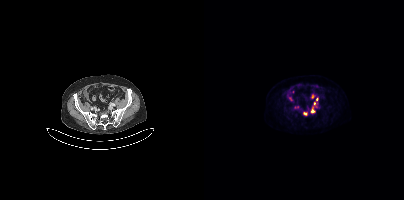
- Left: CT. Right: PSMA PET, same axial level, 18F-PSMA tracer
- PET matrix 200×200, 4.1 mm in-plane voxel size
Findings: Coordinates are pixels of the whole 404×200 image, on the PET (right) panel. (showing 5 of 9 foci) PSMA-avid tumor lesion bounding box (x0,y0,x1,y1): [311,107,314,112]. Small PSMA-avid foci (2 to 4 PET voxels across) near (center x, center y): (304, 113); (314, 103); (316, 99); (297, 106).